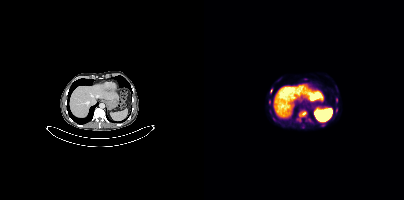
Coordinates are pixels of the whole 404×200 image, on the PET (right) panel. PSMA-avid tumor lesion bounding box (x0, y0)-(x1, y1): (299, 111)-(306, 116). Small PSMA-avid foci (2 to 4 PET voxels across) near (center x, center y): (271, 90) | (336, 100) | (336, 110).